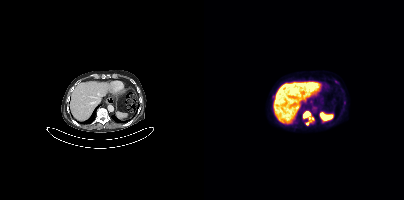
Two-panel axial: CT | PSMA PET, 18F-PSMA tracer. PET matrix 200×200, 4.1 mm in-plane voxel size. Coordinates are pixels of the whole 404×200 image, on the PET (right) panel. PSMA-avid tumor lesion bounding box (x0, y0)-(x1, y1): (302, 111)-(313, 125).